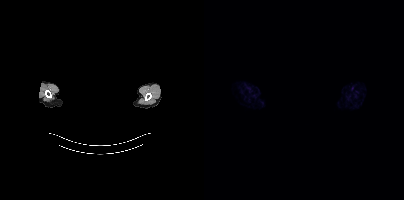
Negative for PSMA-avid disease on this slice.
The face region was removed for patient privacy by blanking a rectangle over the head.